deidentification: head region blacked out before release | modality: PSMA PET/CT | tracer: 18F | view: axial | PET matrix: 200×200
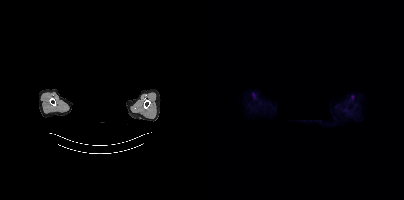
No PSMA-avid tumor lesions on this slice.